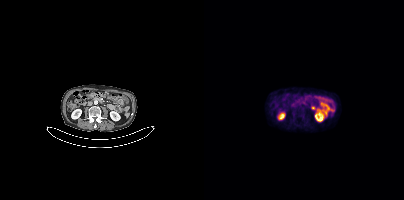
Technique: Two-panel axial: CT | PSMA PET, 18F tracer. slice position z = -758 mm. PET matrix 200×200, 4.1 mm in-plane voxel size.
Findings: No PSMA-avid tumor lesions on this slice.